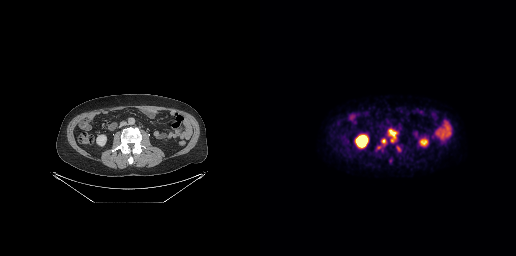
Coordinates are pixels of the whole 516×256 image, on the PET (right) panel. PSMA-avid tumor lesion bounding boxes (x1, y1, x2, y2): x1=388 y1=129 x2=397 y2=142 | x1=381 y1=138 x2=386 y2=145. Small PSMA-avid foci (2 to 4 PET voxels across) near (center x, center y): (398, 148) | (379, 147).